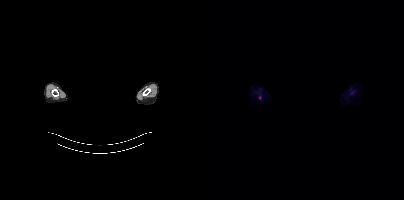
Technique: Two-panel axial: CT | PSMA PET, 18F tracer. slice position z = -831 mm. PET matrix 200×200, 4.1 mm in-plane voxel size.
Note: A rectangle over the head was blacked out to remove identifiable facial features.
Findings: Coordinates are pixels of the whole 404×200 image, on the PET (right) panel. Small PSMA-avid focus (2 to 4 PET voxels across) near (center x, center y): (259, 97).